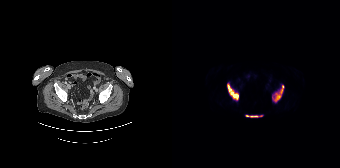
Coordinates are pixels of the whole 340×168 image, on the PET (right) panel. PSMA-avid tumor lesion bounding boxes (x0,y0,x1,y1): [227,83,238,100], [272,85,284,102], [245,115,262,117].